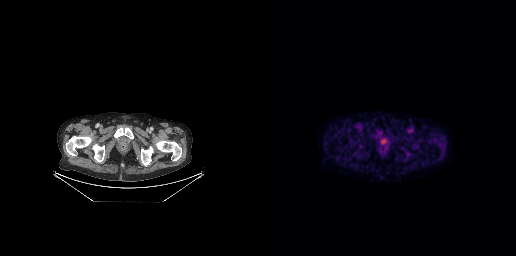
Technique: Left: CT. Right: PSMA PET, same axial level, 18F-PSMA tracer. acquired on GE Discovery 690. PET matrix 256×256, 2.7 mm in-plane voxel size.
Findings: This slice has no annotated PSMA-avid lesion.